Two-panel axial: CT | PSMA PET, 18F tracer. Acquired on Siemens Biograph mCT Flow 20. PET matrix 200×200, 4.1 mm in-plane voxel size.
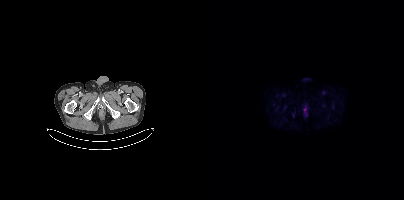
Coordinates are pixels of the whole 404×200 image, on the PET (right) panel. PSMA-avid tumor lesion bounding boxes:
| # | x0 | y0 | x1 | y1 |
|---|---|---|---|---|
| 1 | 303 | 108 | 307 | 116 |